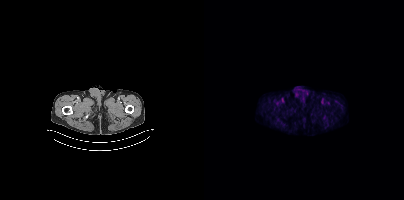
No PSMA-avid tumor lesions on this slice.